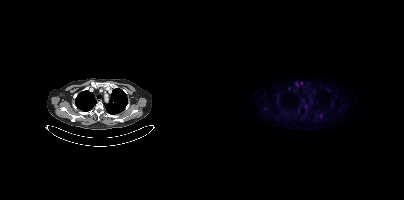
modality: PSMA PET/CT | tracer: 18F | view: axial | PET matrix: 200×200
Coordinates are pixels of the whole 404×200 image, on the PET (right) panel. Small PSMA-avid foci (2 to 4 PET voxels across) near (center x, center y): (297, 84) / (301, 83).